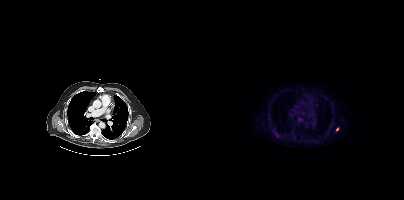
Coordinates are pixels of the whole 404×200 image, on the PET (right) panel. Small PSMA-avid focus (2 to 4 PET voxels across) near (center x, center y): (337, 129).